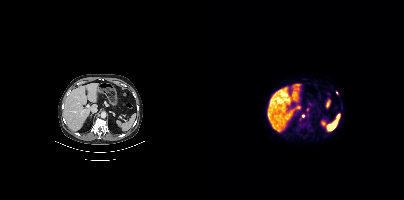
Paired axial CT (left) and PSMA PET (right), 18F tracer. Slice position z = -1243 mm. PET matrix 200×200, 4.1 mm in-plane voxel size. Coordinates are pixels of the whole 404×200 image, on the PET (right) panel. (showing 1 of 2 foci) Small PSMA-avid focus (2 to 4 PET voxels across) near (center x, center y): (303, 115).